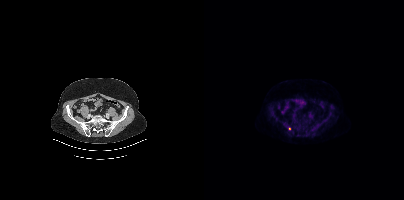
Coordinates are pixels of the whole 404×200 image, on the PET (right) panel. Small PSMA-avid focus (2 to 4 PET voxels across) near (center x, center y): (289, 128).